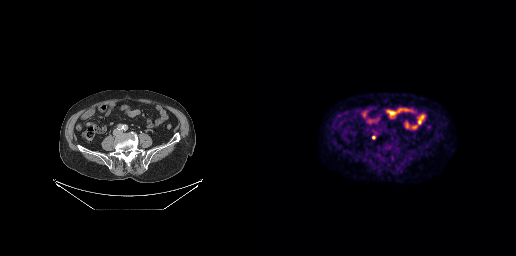
{"modality":"PSMA PET/CT","view":"axial","tracer":"[18F]PSMA-1007","image_size":[516,256],"boxes_on":"pet_panel","coord_format":"x0,y0,x1,y1","lesion_bboxes":[],"small_foci_centers":[[373,137]]}